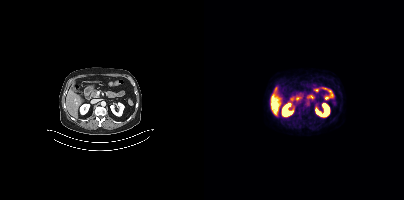
Negative for PSMA-avid disease on this slice.